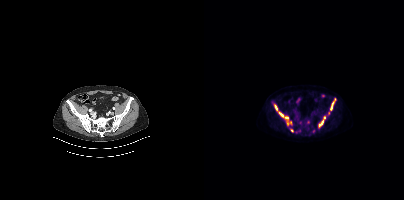
{"modality":"PSMA PET/CT","view":"axial","tracer":"18F","image_size":[404,200],"boxes_on":"pet_panel","coord_format":"x0,y0,x1,y1","partial":true,"lesion_bboxes":[[278,112,291,124],[328,99,335,114],[319,116,325,127],[274,104,277,110],[289,128,293,131]],"small_foci_centers":[[313,130]]}